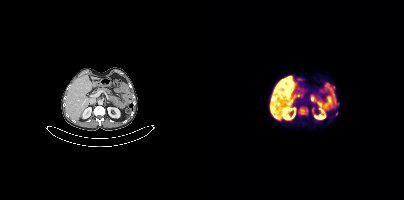
Coordinates are pixels of the whole 404×200 image, on the PET (right) panel. PSMA-avid tumor lesion bounding box (x0,y0,x1,y1): [300,109,307,114].